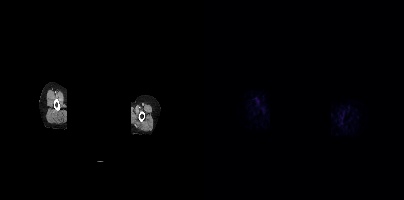
- privacy masking over the head, with the pixels inside a rectangle set to black
- Left: CT. Right: PSMA PET, same axial level, 68Ga tracer
Findings: No tumor lesions annotated on this slice.